Technique: Left: CT. Right: PSMA PET, same axial level, 18F-PSMA tracer. acquired on Siemens Biograph mCT Flow 20. slice 266 of 401. PET matrix 200×200, 4.1 mm in-plane voxel size.
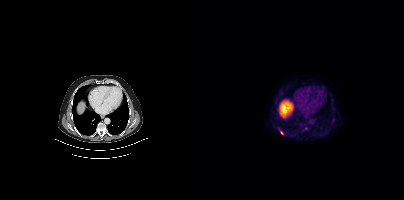
Findings: Coordinates are pixels of the whole 404×200 image, on the PET (right) panel. Small PSMA-avid focus (2 to 4 PET voxels across) near (center x, center y): (281, 132).